Two-panel axial: CT | PSMA PET, 18F-PSMA tracer. Slice 347 of 409. PET matrix 200×200, 4.1 mm in-plane voxel size.
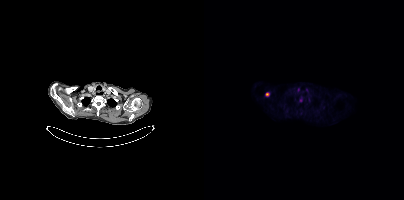
Coordinates are pixels of the whole 404×200 image, on the PET (right) panel. (showing 1 of 2 foci) Small PSMA-avid focus (2 to 4 PET voxels across) near (center x, center y): (267, 94).